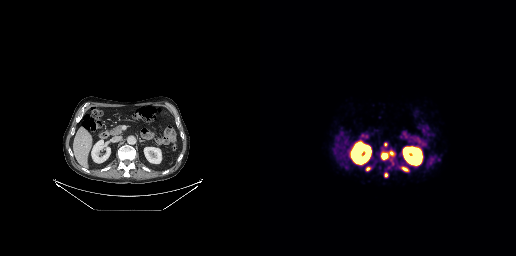
Findings: Coordinates are pixels of the whole 516×256 image, on the PET (right) panel. PSMA-avid tumor lesion bounding boxes (x0, y0)-(x1, y1): (402, 167)-(408, 171); (382, 154)-(387, 158); (384, 172)-(388, 177); (366, 167)-(370, 170). Small PSMA-avid foci (2 to 4 PET voxels across) near (center x, center y): (385, 144); (391, 153).
Technique: Left: CT. Right: PSMA PET, same axial level, 68Ga-PSMA tracer. acquired on GE Discovery 690. slice position z = -570 mm. PET matrix 256×256, 2.7 mm in-plane voxel size.